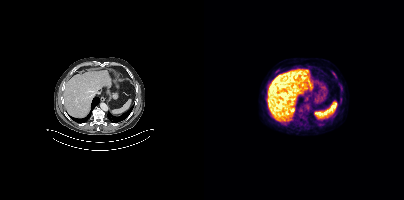
Technique: Left: CT. Right: PSMA PET, same axial level, 18F-PSMA tracer. PET matrix 200×200, 4.1 mm in-plane voxel size.
Findings: Coordinates are pixels of the whole 404×200 image, on the PET (right) panel. PSMA-avid tumor lesion bounding box (x0,y0,x1,y1): [332,72,335,76].